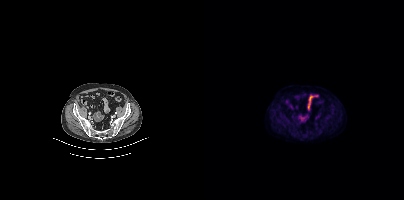
Technique: Paired axial CT (left) and PSMA PET (right), 18F-PSMA tracer. acquired on Siemens Biograph mCT Flow 20. slice 100 of 429. PET matrix 200×200, 4.1 mm in-plane voxel size.
Findings: No PSMA-avid tumor lesions on this slice.